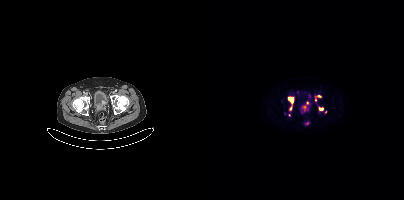
modality: PSMA PET/CT | tracer: [18F]PSMA-1007 | view: axial
Coordinates are pixels of the whole 404×200 image, on the PET (right) panel. PSMA-avid tumor lesion bounding boxes (x1, y1, x2, y2): x1=288 y1=97 x2=293 y2=110; x1=315 y1=95 x2=321 y2=101; x1=302 y1=102 x2=307 y2=110; x1=319 y1=108 x2=323 y2=109. Small PSMA-avid focus (2 to 4 PET voxels across) near (center x, center y): (309, 96).